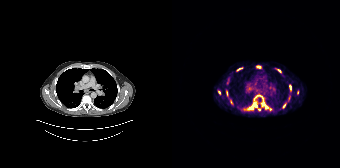
Findings: Coordinates are pixels of the whole 340×168 image, on the PET (right) panel. (showing 11 of 12 foci) PSMA-avid tumor lesion bounding boxes (x0,y0,x1,y1): [244,102,257,110], [254,95,268,108], [289,84,291,91], [256,66,260,68], [237,67,242,70]. Small PSMA-avid foci (2 to 4 PET voxels across) near (center x, center y): (231, 101), (284, 105), (279, 70), (219, 92), (259, 109), (297, 91).
- Two-panel axial: CT | PSMA PET, 68Ga tracer
- slice position z = -320 mm